modality: PSMA PET/CT | tracer: 68Ga-PSMA | view: axial | deidentification: privacy mask over head
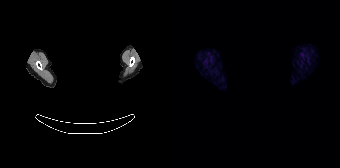
Negative for PSMA-avid disease on this slice.